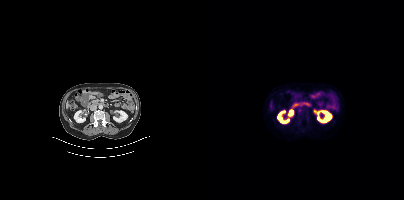
Findings: Negative for PSMA-avid disease on this slice.
Technique: Two-panel axial: CT | PSMA PET, [18F]PSMA-1007 tracer. acquired on Siemens Biograph mCT Flow 20. slice position z = -1298 mm.